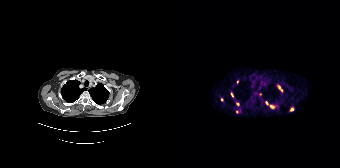
{"modality":"PSMA PET/CT","view":"axial","tracer":"68Ga-PSMA","image_size":[340,168],"boxes_on":"pet_panel","coord_format":"x0,y0,x1,y1","lesion_bboxes":[[270,105,274,108],[290,107,293,111],[231,92,233,97],[278,86,282,91]],"small_foci_centers":[[266,102],[237,104],[237,82],[260,94],[221,99],[236,111]]}